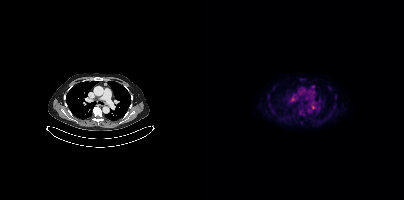
Coordinates are pixels of the whole 404×200 image, on the PET (right) panel. PSMA-avid tumor lesion bounding box (x1, y1, x2, y2): x1=311 y1=105 x2=320 y2=109. Small PSMA-avid foci (2 to 4 PET voxels across) near (center x, center y): (292, 99); (313, 86). Paired axial CT (left) and PSMA PET (right), [18F]PSMA-1007 tracer. Slice 309 of 431.